Two-panel axial: CT | PSMA PET, 18F-PSMA tracer. Slice 247 of 263. Privacy masking over the head, with the pixels inside a rectangle set to black.
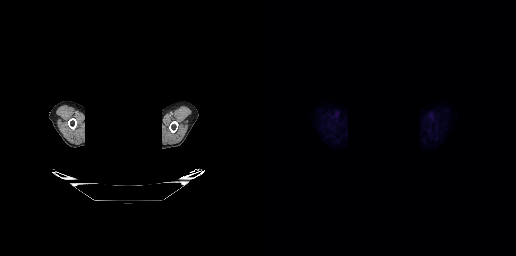
No tumor lesions annotated on this slice.